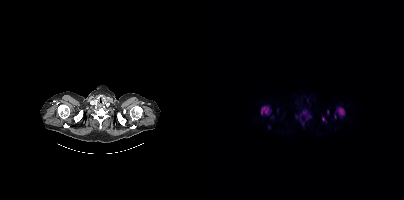
modality: PSMA PET/CT | tracer: 18F-PSMA | view: axial | PET matrix: 200×200
Coordinates are pixels of the whole 404×200 image, on the PET (right) panel. PSMA-avid tumor lesion bounding boxes (x1, y1, x2, y2): x1=261 y1=105 x2=271 y2=115 / x1=336 y1=107 x2=344 y2=116 / x1=300 y1=110 x2=311 y2=119 / x1=322 y1=117 x2=326 y2=121 / x1=327 y1=110 x2=328 y2=114. Small PSMA-avid foci (2 to 4 PET voxels across) near (center x, center y): (335, 116) / (303, 123) / (269, 127) / (277, 110) / (272, 116) / (296, 116) / (300, 118).